Paired axial CT (left) and PSMA PET (right), 68Ga tracer. Acquired on Siemens Biograph 64-4R TruePoint.
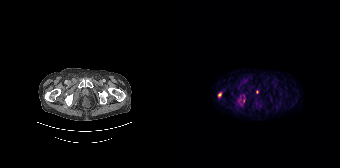
Coordinates are pixels of the whole 340×168 image, on the PET (right) panel. (showing 1 of 2 foci) PSMA-avid tumor lesion bounding box (x0, y0)-(x1, y1): (218, 92)-(221, 96).